Head region blanked for anonymization (face removed). Two-panel axial: CT | PSMA PET, 18F-PSMA tracer. Acquired on Siemens Biograph mCT Flow 20. Slice position z = 342 mm. PET matrix 200×200, 4.1 mm in-plane voxel size.
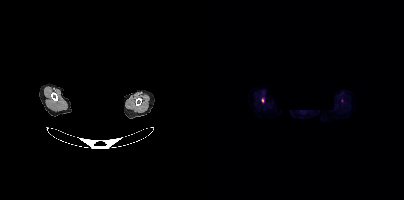
Coordinates are pixels of the whole 404×200 image, on the PET (right) panel. PSMA-avid tumor lesion bounding box (x0, y0)-(x1, y1): (262, 98)-(263, 102).